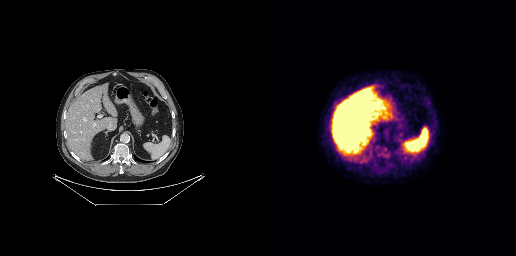
Findings: No PSMA-avid tumor lesions on this slice.
- Left: CT. Right: PSMA PET, same axial level, 18F tracer
- PET matrix 256×256, 2.7 mm in-plane voxel size